Technique: Paired axial CT (left) and PSMA PET (right), 18F tracer. slice position z = -820 mm.
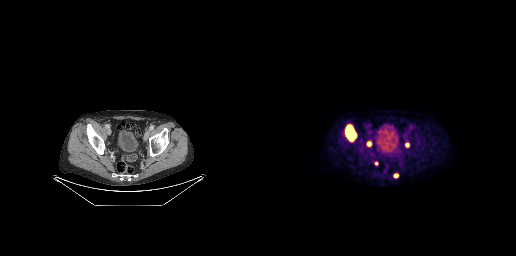
Findings: Coordinates are pixels of the whole 516×256 image, on the PET (right) panel. PSMA-avid tumor lesion bounding box (x0,y0,x1,y1): [346,125,355,140]. Small PSMA-avid foci (2 to 4 PET voxels across) near (center x, center y): (395, 175) (407, 144) (376, 163) (368, 143).